- Two-panel axial: CT | PSMA PET, [18F]PSMA-1007 tracer
- slice 39 of 409
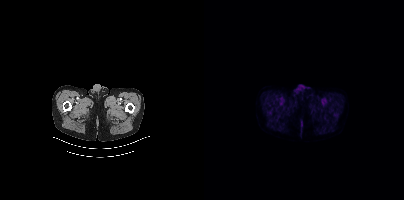
Findings: No PSMA-avid tumor lesions on this slice.